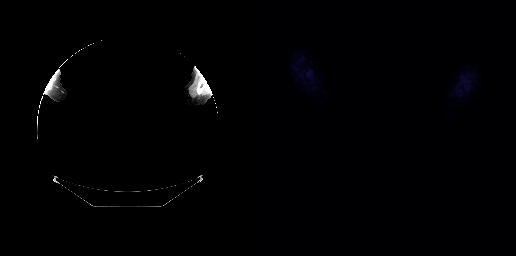
Left: CT. Right: PSMA PET, same axial level, 18F-PSMA tracer. Acquired on GE Discovery 690. A rectangle over the head was blacked out to remove identifiable facial features. This slice has no annotated PSMA-avid lesion.